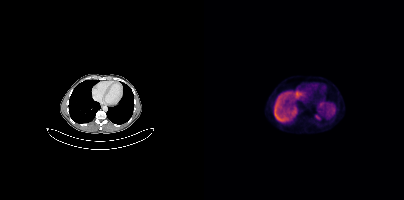
Two-panel axial: CT | PSMA PET, 18F-PSMA tracer. Acquired on Siemens Biograph mCT Flow 20. Slice 235 of 417. This slice has no annotated PSMA-avid lesion.